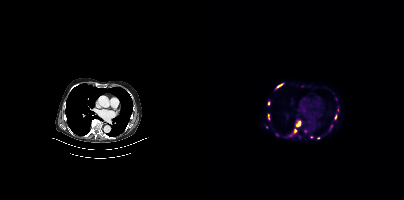
{"modality":"PSMA PET/CT","view":"axial","tracer":"68Ga-PSMA","image_size":[404,200],"boxes_on":"pet_panel","coord_format":"x0,y0,x1,y1","partial":true,"lesion_bboxes":[[296,121,300,126],[293,129,297,133],[277,84,281,87]],"small_foci_centers":[[268,103],[318,137],[335,117],[311,136],[268,115]]}